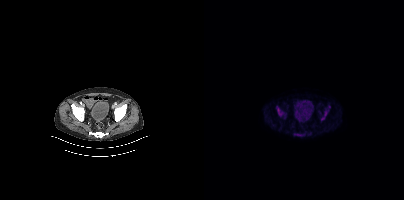
Findings: Coordinates are pixels of the whole 404×200 image, on the PET (right) panel. (showing 3 of 4 foci) PSMA-avid tumor lesion bounding boxes (x1, y1, x2, y2): x1=321 y1=110 x2=328 y2=120; x1=276 y1=106 x2=283 y2=116; x1=294 y1=134 x2=303 y2=135.
- Paired axial CT (left) and PSMA PET (right), 18F tracer
- acquired on Siemens Biograph mCT Flow 20
- PET matrix 200×200, 4.1 mm in-plane voxel size